modality: PSMA PET/CT | tracer: 68Ga | view: axial | PET matrix: 200×200
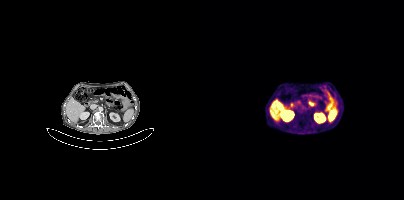
No tumor lesions annotated on this slice.